Technique: Left: CT. Right: PSMA PET, same axial level, 18F tracer. PET matrix 256×256, 2.7 mm in-plane voxel size.
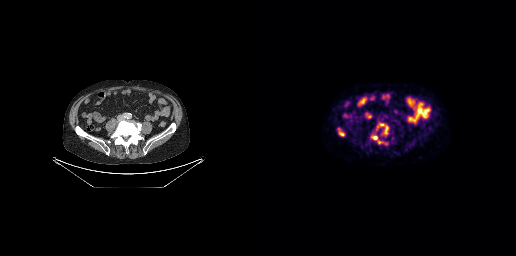
Findings: Coordinates are pixels of the whole 516×256 image, on the PET (right) panel. (showing 3 of 5 foci) PSMA-avid tumor lesion bounding boxes (x0,y0,x1,y1): [377,123,388,134], [371,135,383,143], [339,132,344,135].